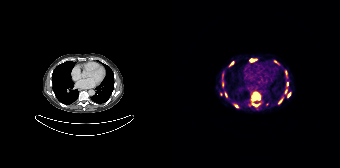
Coordinates are pixels of the whole 340×168 image, on the PET (right) panel. (showing 10 of 13 foci) PSMA-avid tumor lesion bounding boxes (x1, y1, x2, y2): x1=252 y1=92 x2=259 y2=100; x1=253 y1=103 x2=260 y2=106; x1=250 y1=59 x2=254 y2=61. Small PSMA-avid foci (2 to 4 PET voxels across) near (center x, center y): (289, 94); (236, 106); (287, 83); (280, 101); (225, 94); (232, 62); (275, 61). Left: CT. Right: PSMA PET, same axial level, 68Ga-PSMA tracer. PET matrix 168×168, 4.1 mm in-plane voxel size.